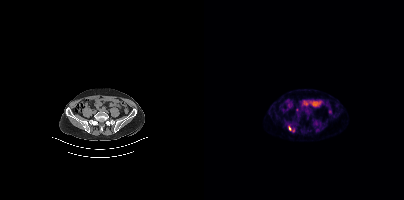
Findings: Coordinates are pixels of the whole 404×200 image, on the PET (right) panel. PSMA-avid tumor lesion bounding box (x0, y0)-(x1, y1): (289, 126)-(291, 130).
- Left: CT. Right: PSMA PET, same axial level, [68Ga]Ga-PSMA-11 tracer
- acquired on Siemens Biograph mCT Flow 20
- slice position z = -921 mm